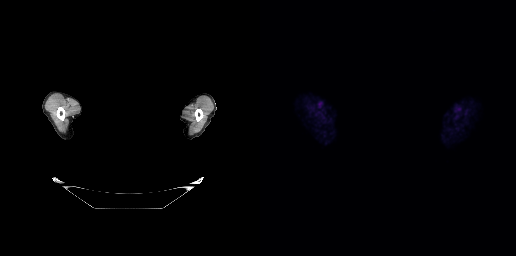
{"modality":"PSMA PET/CT","view":"axial","tracer":"68Ga","image_size":[516,256],"boxes_on":"pet_panel","coord_format":"x0,y0,x1,y1","psma_avid_lesions":false,"redaction":"facial region redacted"}